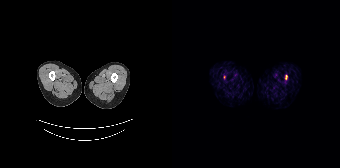
Coordinates are pixels of the whole 340×168 image, on the PET (right) panel. (showing 1 of 2 foci) PSMA-avid tumor lesion bounding box (x0,y0,x1,y1): [285,75,287,79]. Paired axial CT (left) and PSMA PET (right), [68Ga]Ga-PSMA-11 tracer. Slice position z = -935 mm. PET matrix 168×168, 4.1 mm in-plane voxel size.